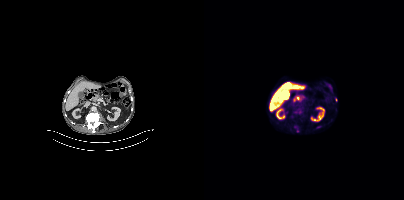
- Two-panel axial: CT | PSMA PET, 18F-PSMA tracer
- acquired on Siemens Biograph mCT Flow 20
- slice position z = 198 mm
Findings: Coordinates are pixels of the whole 404×200 image, on the PET (right) panel. (showing 2 of 3 foci) Small PSMA-avid foci (2 to 4 PET voxels across) near (center x, center y): (317, 127); (336, 99).